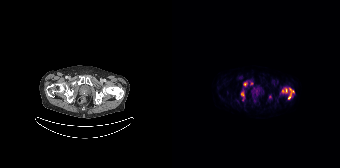
Technique: Paired axial CT (left) and PSMA PET (right), 18F-PSMA tracer.
Findings: Coordinates are pixels of the whole 340×168 image, on the PET (right) panel. PSMA-avid tumor lesion bounding boxes (x1, y1, x2, y2): x1=288 y1=88 x2=294 y2=99 | x1=282 y1=88 x2=287 y2=92. Small PSMA-avid foci (2 to 4 PET voxels across) near (center x, center y): (270, 96) | (245, 83) | (242, 94) | (251, 83).